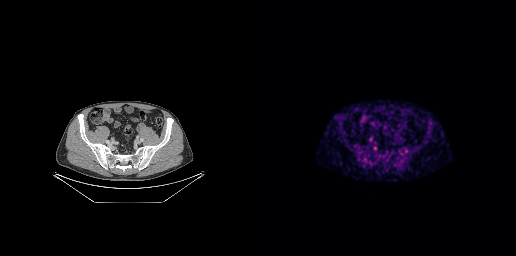
{"modality":"PSMA PET/CT","view":"axial","tracer":"18F-PSMA","image_size":[516,256],"boxes_on":"pet_panel","coord_format":"x0,y0,x1,y1","lesion_bboxes":[],"small_foci_centers":[[374,147]]}